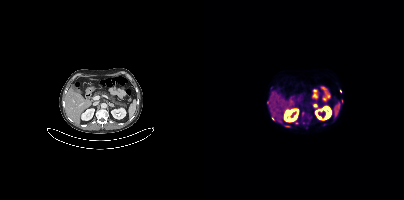
Coordinates are pixels of the whole 404×200 image, on the PET (right) panel. (showing 4 of 9 foci) PSMA-avid tumor lesion bounding box (x0, y0)-(x1, y1): (313, 104)-(317, 107). Small PSMA-avid foci (2 to 4 PET voxels across) near (center x, center y): (268, 102) / (296, 123) / (340, 91).